Paired axial CT (left) and PSMA PET (right), 68Ga tracer. Slice 12 of 165. PET matrix 168×168, 4.1 mm in-plane voxel size.
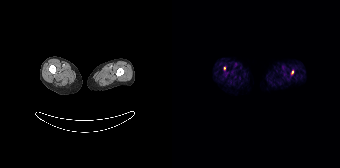
Coordinates are pixels of the whole 340×168 image, on the PET (right) panel. Small PSMA-avid foci (2 to 4 PET voxels across) near (center x, center y): (224, 68); (292, 72).